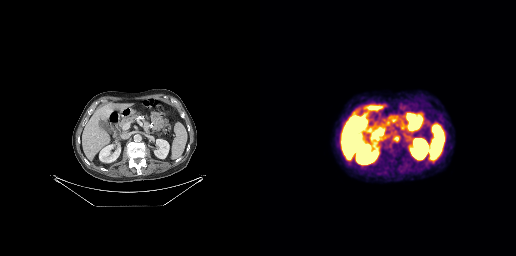
Technique: Two-panel axial: CT | PSMA PET, [18F]PSMA-1007 tracer.
Findings: No tumor lesions annotated on this slice.